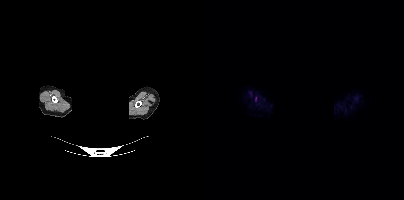
Left: CT. Right: PSMA PET, same axial level, 18F tracer. Acquired on Siemens Biograph mCT Flow 20. Slice position z = -216 mm. PET matrix 200×200, 4.1 mm in-plane voxel size. Any black rectangle over the head is a privacy mask, not anatomy. Negative for PSMA-avid disease on this slice.